Technique: Paired axial CT (left) and PSMA PET (right), [18F]PSMA-1007 tracer. acquired on Siemens Biograph mCT Flow 20. PET matrix 200×200, 4.1 mm in-plane voxel size.
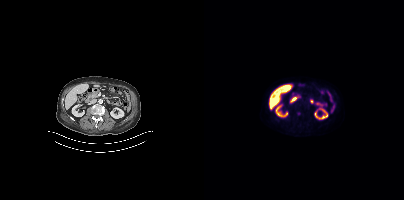
Findings: Coordinates are pixels of the whole 404×200 image, on the PET (right) panel. Small PSMA-avid focus (2 to 4 PET voxels across) near (center x, center y): (299, 113).